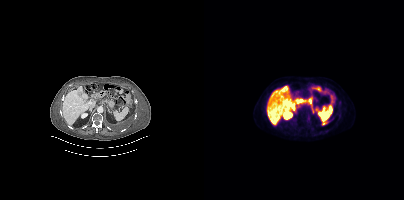
Technique: Two-panel axial: CT | PSMA PET, 18F-PSMA tracer. PET matrix 200×200, 4.1 mm in-plane voxel size.
Findings: Coordinates are pixels of the whole 404×200 image, on the PET (right) panel. PSMA-avid tumor lesion bounding box (x0, y0)-(x1, y1): (304, 99)-(311, 104).